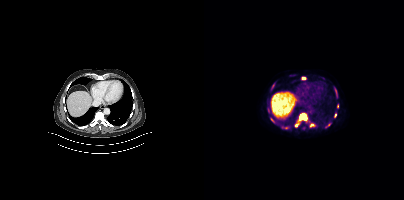
Findings: Coordinates are pixels of the whole 404×200 image, on the PET (right) panel. (showing 10 of 11 foci) PSMA-avid tumor lesion bounding boxes (x1, y1, x2, y2): x1=299 y1=113 x2=306 y2=120 / x1=282 y1=127 x2=288 y2=129 / x1=310 y1=123 x2=314 y2=126 / x1=336 y1=93 x2=337 y2=97 / x1=334 y1=113 x2=336 y2=117. Small PSMA-avid foci (2 to 4 PET voxels across) near (center x, center y): (295, 124) / (303, 78) / (272, 119) / (273, 85) / (337, 106).
Technique: Paired axial CT (left) and PSMA PET (right), 18F tracer. PET matrix 200×200, 4.1 mm in-plane voxel size.